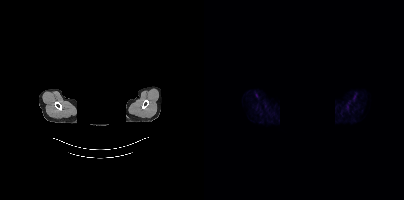
{"modality":"PSMA PET/CT","view":"axial","tracer":"68Ga-PSMA","image_size":[404,200],"boxes_on":"pet_panel","coord_format":"x0,y0,x1,y1","redaction":"face masked with black rectangle","psma_avid_lesions":false}